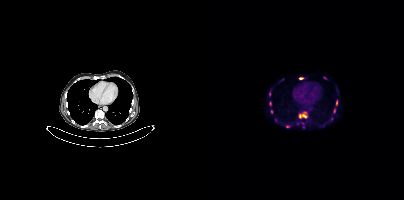
Findings: Coordinates are pixels of the whole 404×200 image, on the PET (right) panel. (showing 9 of 11 foci) PSMA-avid tumor lesion bounding boxes (x1, y1, x2, y2): x1=298 y1=111 x2=307 y2=118; x1=299 y1=77 x2=303 y2=79; x1=336 y1=100 x2=337 y2=105. Small PSMA-avid foci (2 to 4 PET voxels across) near (center x, center y): (324, 78); (334, 110); (270, 103); (271, 111); (269, 94); (287, 126).
- Two-panel axial: CT | PSMA PET, 18F tracer
- acquired on Siemens Biograph mCT Flow 20
- slice position z = -1122 mm